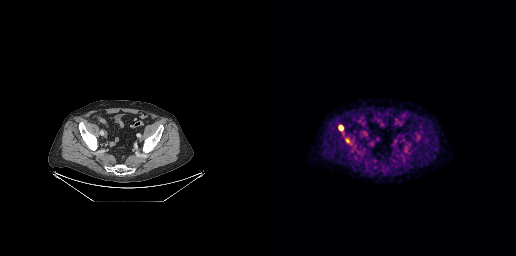
{"modality":"PSMA PET/CT","view":"axial","tracer":"[18F]PSMA-1007","image_size":[516,256],"boxes_on":"pet_panel","coord_format":"x0,y0,x1,y1","lesion_bboxes":[],"small_foci_centers":[[347,140],[340,127]]}